modality: PSMA PET/CT | tracer: 68Ga | view: axial | PET matrix: 256×256
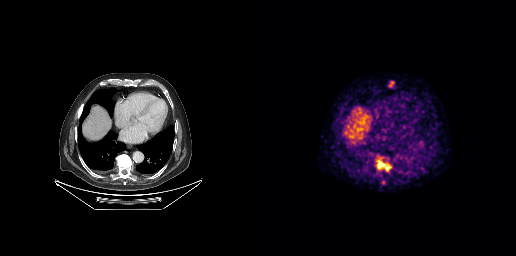
Coordinates are pixels of the whole 516×256 image, on the PET (right) panel. (showing 1 of 3 foci) PSMA-avid tumor lesion bounding box (x0, y0)-(x1, y1): (376, 157)-(391, 171).